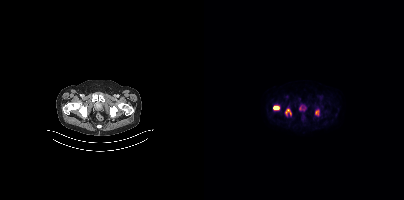
Technique: Left: CT. Right: PSMA PET, same axial level, 18F tracer. acquired on Siemens Biograph mCT Flow 20. slice 67 of 395.
Findings: Coordinates are pixels of the whole 404×200 image, on the PET (right) panel. PSMA-avid tumor lesion bounding boxes (x0, y0)-(x1, y1): (273, 106)-(279, 109) / (315, 109)-(319, 115) / (285, 109)-(290, 115).